modality: PSMA PET/CT | tracer: [18F]PSMA-1007 | view: axial
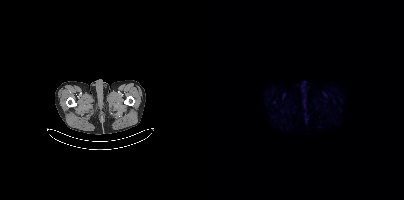
This slice has no annotated PSMA-avid lesion.